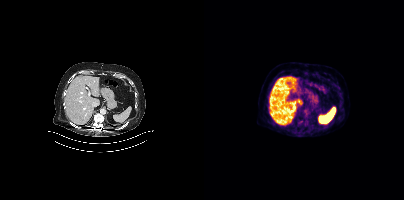
Coordinates are pixels of the whole 404×200 image, on the PET (right) panel. Small PSMA-avid focus (2 to 4 PET voxels across) near (center x, center y): (291, 117).